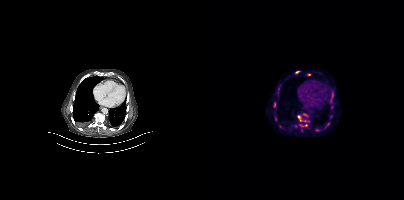
Technique: Paired axial CT (left) and PSMA PET (right), [18F]PSMA-1007 tracer. slice position z = -1115 mm. PET matrix 200×200, 4.1 mm in-plane voxel size.
Findings: Coordinates are pixels of the whole 404×200 image, on the PET (right) panel. (showing 10 of 16 foci) PSMA-avid tumor lesion bounding boxes (x0,y0,x1,y1): [300,123,308,128] [297,115,302,121] [295,71,300,73] [274,102,275,107] [303,114,307,116]. Small PSMA-avid foci (2 to 4 PET voxels across) near (center x, center y): (308, 74) (328, 124) (332, 96) (305, 120) (330, 116).